modality: PSMA PET/CT | tracer: [18F]PSMA-1007 | view: axial
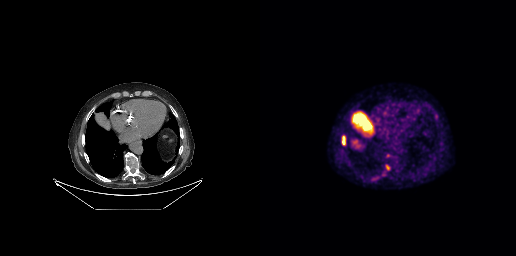
Coordinates are pixels of the whole 516×256 image, on the PET (right) panel. PSMA-avid tumor lesion bounding box (x0, y0)-(x1, y1): (342, 137)-(345, 145). Small PSMA-avid focus (2 to 4 PET voxels across) near (center x, center y): (387, 167).